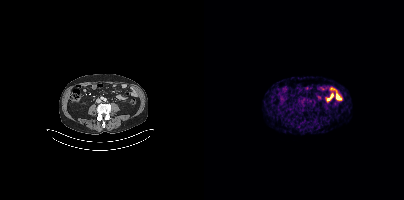
Findings: This slice has no annotated PSMA-avid lesion.
- Left: CT. Right: PSMA PET, same axial level, 68Ga tracer
- PET matrix 200×200, 4.1 mm in-plane voxel size